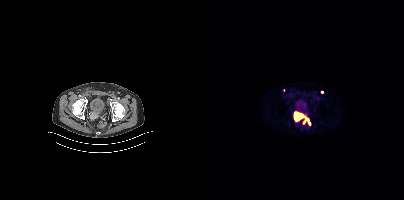
Coordinates are pixels of the whole 404×200 image, on the PET (right) panel. PSMA-avid tumor lesion bounding box (x0,y0,x1,y1): [293,111,311,125]. Small PSMA-avid foci (2 to 4 PET voxels across) near (center x, center y): (322, 92), (284, 90).